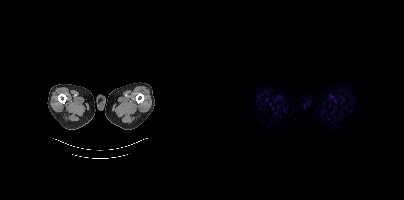
{"image_size":[404,200],"boxes_on":"pet_panel","coord_format":"x0,y0,x1,y1","psma_avid_lesions":false,"modality":"PSMA PET/CT","view":"axial","tracer":"18F"}